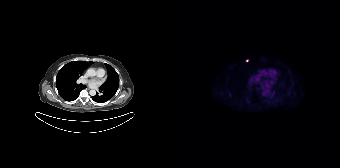
- Two-panel axial: CT | PSMA PET, [18F]PSMA-1007 tracer
- acquired on Siemens Biograph 64-4R TruePoint
- slice position z = -1156 mm
- PET matrix 168×168, 4.1 mm in-plane voxel size
Findings: Coordinates are pixels of the whole 340×168 image, on the PET (right) panel. Small PSMA-avid foci (2 to 4 PET voxels across) near (center x, center y): (247, 60), (247, 101).